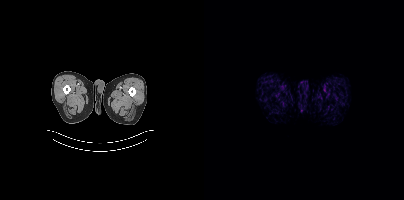
Findings: No PSMA-avid tumor lesions on this slice.
- Paired axial CT (left) and PSMA PET (right), 68Ga tracer
- slice 9 of 429
- PET matrix 200×200, 4.1 mm in-plane voxel size